Technique: Two-panel axial: CT | PSMA PET, 18F-PSMA tracer. slice 154 of 413. PET matrix 200×200, 4.1 mm in-plane voxel size.
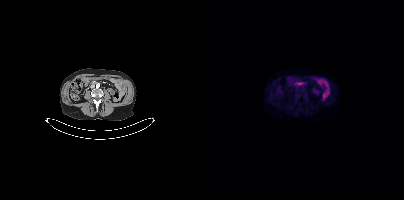
Findings: This slice has no annotated PSMA-avid lesion.